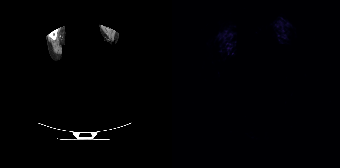
Technique: Two-panel axial: CT | PSMA PET, [68Ga]Ga-PSMA-11 tracer. slice 192 of 195. PET matrix 168×168, 4.1 mm in-plane voxel size.
Note: An anonymization step blacked out a rectangle over the head in this scan.
Findings: This slice has no annotated PSMA-avid lesion.